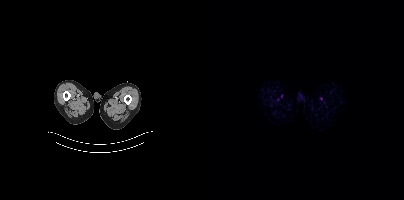
Technique: Left: CT. Right: PSMA PET, same axial level, [18F]PSMA-1007 tracer. PET matrix 200×200, 4.1 mm in-plane voxel size.
Findings: Negative for PSMA-avid disease on this slice.